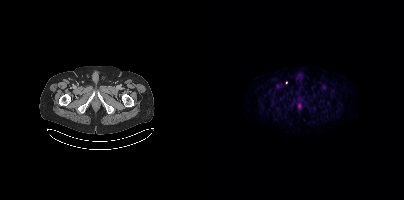
Findings: Coordinates are pixels of the whole 404×200 image, on the PET (right) panel. Small PSMA-avid focus (2 to 4 PET voxels across) near (center x, center y): (286, 82).
- Paired axial CT (left) and PSMA PET (right), [18F]PSMA-1007 tracer
- acquired on Siemens Biograph mCT Flow 20
- slice position z = -759 mm